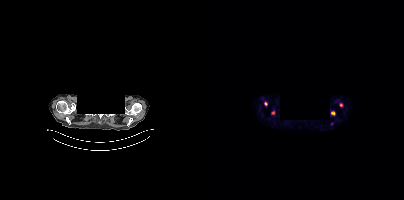
- a rectangular block over the head has been blanked out for de-identification
- Two-panel axial: CT | PSMA PET, 18F tracer
Findings: Coordinates are pixels of the whole 404×200 image, on the PET (right) panel. PSMA-avid tumor lesion bounding boxes (x1, y1, x2, y2): x1=331 y1=111 x2=335 y2=115; x1=264 y1=102 x2=267 y2=106; x1=339 y1=103 x2=343 y2=106. Small PSMA-avid foci (2 to 4 PET voxels across) near (center x, center y): (272, 112); (331, 123).